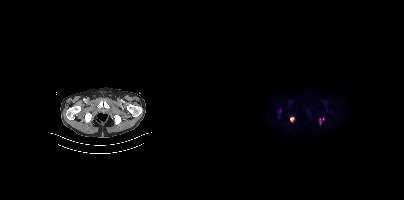
Findings: Coordinates are pixels of the whole 404×200 image, on the PET (right) panel. PSMA-avid tumor lesion bounding boxes (x1, y1, x2, y2): x1=290 y1=117 x2=293 y2=121 / x1=320 y1=120 x2=321 y2=124.
- Two-panel axial: CT | PSMA PET, 18F tracer
- acquired on Siemens Biograph mCT Flow 20
- PET matrix 200×200, 4.1 mm in-plane voxel size